Technique: Two-panel axial: CT | PSMA PET, [18F]PSMA-1007 tracer. acquired on Siemens Biograph mCT Flow 20. PET matrix 200×200, 4.1 mm in-plane voxel size.
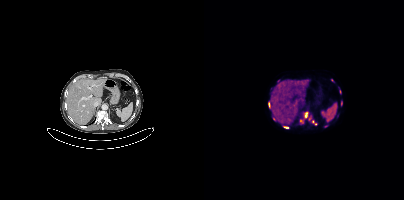
Findings: Coordinates are pixels of the whole 404×200 image, on the PET (right) panel. (showing 8 of 10 foci) PSMA-avid tumor lesion bounding boxes (x0, y0)-(x1, y1): (300, 112)-(307, 123) | (312, 120)-(316, 124) | (324, 125)-(328, 127) | (284, 126)-(288, 128) | (341, 101)-(342, 105). Small PSMA-avid foci (2 to 4 PET voxels across) near (center x, center y): (274, 118) | (340, 91) | (309, 119).